redaction: facial region redacted | modality: PSMA PET/CT | tracer: 18F-PSMA | view: axial
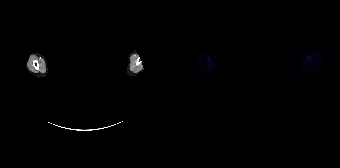
No PSMA-avid tumor lesions on this slice.